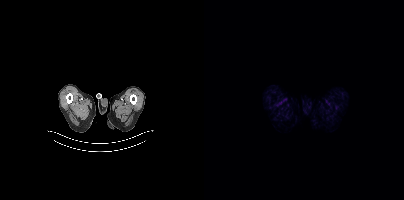
modality: PSMA PET/CT | tracer: 18F | view: axial
No PSMA-avid tumor lesions on this slice.